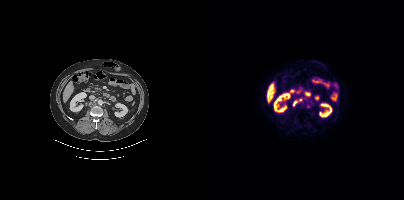
Coordinates are pixels of the whole 404×200 image, on the PET (right) panel. PSMA-avid tumor lesion bounding box (x1, y1, x2, y2): x1=298 y1=98 x2=302 y2=101. Small PSMA-avid foci (2 to 4 PET voxels across) near (center x, center y): (308, 106) / (294, 104).